Paired axial CT (left) and PSMA PET (right), [18F]PSMA-1007 tracer. Slice position z = -774 mm. PET matrix 200×200, 4.1 mm in-plane voxel size.
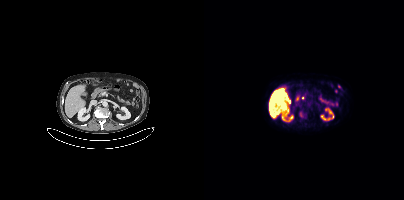
Coordinates are pixels of the whole 404×200 image, on the PET (right) panel. Small PSMA-avid focus (2 to 4 PET voxels across) near (center x, center y): (300, 114).